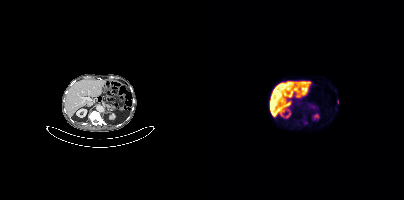
{"image_size":[404,200],"boxes_on":"pet_panel","coord_format":"x0,y0,x1,y1","lesion_bboxes":[[303,120,307,124]],"small_foci_centers":[[337,101]],"modality":"PSMA PET/CT","view":"axial","tracer":"[18F]PSMA-1007"}